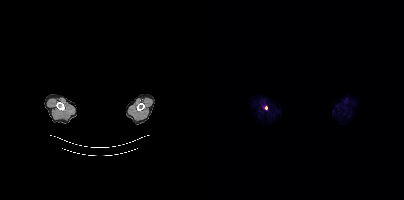
A rectangle over the head was blacked out to remove identifiable facial features.
Coordinates are pixels of the whole 404×200 image, on the PET (right) panel. Small PSMA-avid focus (2 to 4 PET voxels across) near (center x, center y): (265, 107).